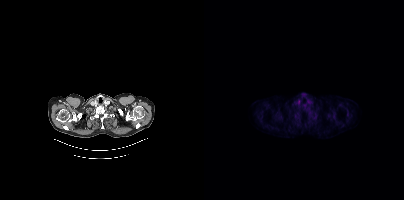
Only PSMA-avid lesion pieces thinner than 2 PET voxels on this slice (not listed). Two-panel axial: CT | PSMA PET, 18F tracer. Acquired on Siemens Biograph mCT Flow 20. PET matrix 200×200, 4.1 mm in-plane voxel size.